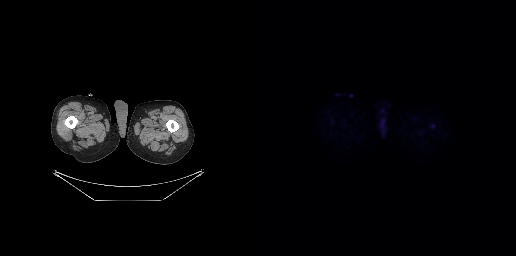
No tumor lesions annotated on this slice.